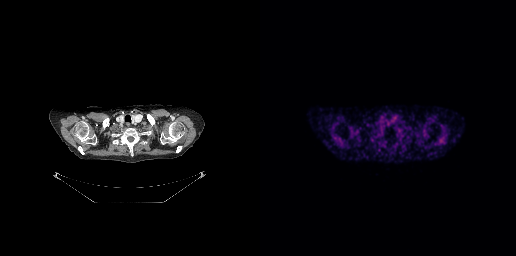
Paired axial CT (left) and PSMA PET (right), 68Ga-PSMA tracer. No tumor lesions annotated on this slice.